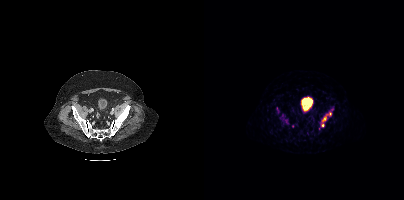
Coordinates are pixels of the whole 404×200 image, on the PET (right) panel. PSMA-avid tumor lesion bounding box (x0, y0)-(x1, y1): (320, 109)-(333, 126).